modality: PSMA PET/CT | tracer: [18F]PSMA-1007 | view: axial
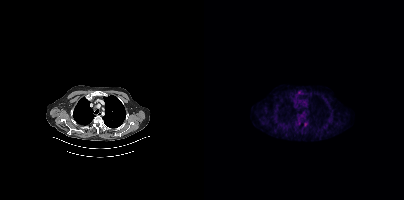
Only PSMA-avid lesion pieces thinner than 2 PET voxels on this slice (not listed).